- Two-panel axial: CT | PSMA PET, 18F-PSMA tracer
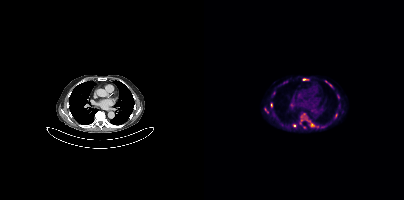
Findings: Coordinates are pixels of the whole 404×200 image, on the PET (right) panel. (showing 5 of 13 foci) Small PSMA-avid foci (2 to 4 PET voxels across) near (center x, center y): (312, 124) / (304, 79) / (271, 104) / (294, 125) / (265, 109).